modality: PSMA PET/CT | tracer: [18F]PSMA-1007 | view: axial
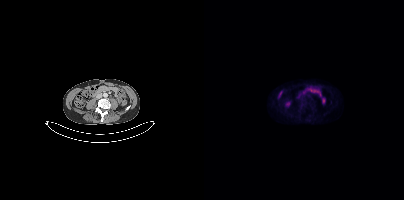
This slice has no annotated PSMA-avid lesion.